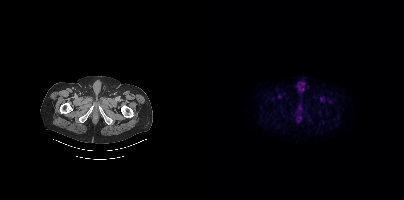
No tumor lesions annotated on this slice.